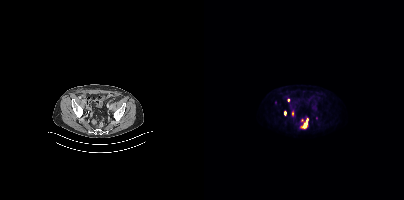
Paired axial CT (left) and PSMA PET (right), 18F tracer. Slice 87 of 411. PET matrix 200×200, 4.1 mm in-plane voxel size.
Coordinates are pixels of the whole 404×200 image, on the PET (right) panel. PSMA-avid tumor lesion bounding boxes:
| # | x0 | y0 | x1 | y1 |
|---|---|---|---|---|
| 1 | 300 | 118 | 308 | 128 |
| 2 | 284 | 110 | 286 | 115 |
| 3 | 292 | 111 | 293 | 115 |
Small PSMA-avid foci (2 to 4 PET voxels across) near (center x, center y): (288, 99); (302, 120).